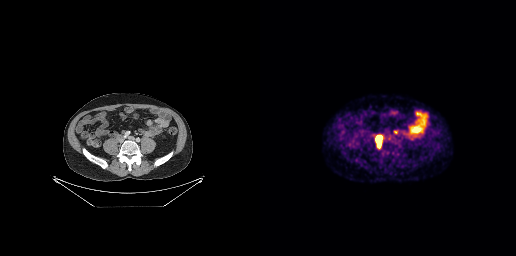
Left: CT. Right: PSMA PET, same axial level, [68Ga]Ga-PSMA-11 tracer. PET matrix 256×256, 2.7 mm in-plane voxel size.
Coordinates are pixels of the whole 516×256 image, on the PET (right) panel. PSMA-avid tumor lesion bounding boxes:
| # | x0 | y0 | x1 | y1 |
|---|---|---|---|---|
| 1 | 375 | 135 | 382 | 148 |
Small PSMA-avid focus (2 to 4 PET voxels across) near (center x, center y): (395, 132).